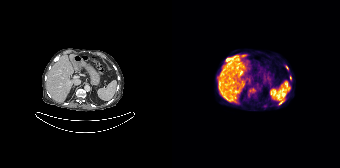
Technique: Left: CT. Right: PSMA PET, same axial level, [68Ga]Ga-PSMA-11 tracer.
Findings: Coordinates are pixels of the whole 340×168 image, on the PET (right) panel. (showing 4 of 6 foci) PSMA-avid tumor lesion bounding box (x1, y1, x2, y2): x1=226 y1=58 x2=230 y2=60. Small PSMA-avid foci (2 to 4 PET voxels across) near (center x, center y): (280, 102) / (287, 67) / (290, 77).